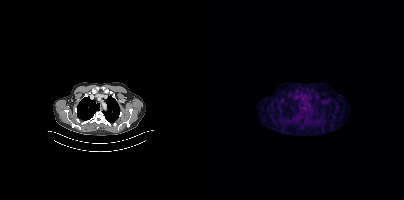
{"modality":"PSMA PET/CT","view":"axial","tracer":"18F-PSMA","image_size":[404,200],"boxes_on":"pet_panel","coord_format":"x0,y0,x1,y1","psma_avid_lesions":false}